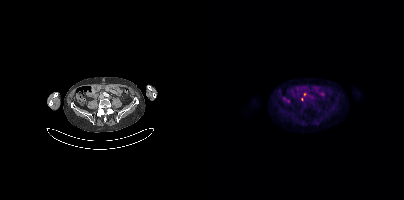
Findings: Coordinates are pixels of the whole 404×200 image, on the PET (right) panel. Small PSMA-avid foci (2 to 4 PET voxels across) near (center x, center y): (305, 93) | (302, 99).
Technique: Left: CT. Right: PSMA PET, same axial level, 18F tracer. slice 137 of 417.